Paired axial CT (left) and PSMA PET (right), 18F-PSMA tracer. Slice 328 of 403.
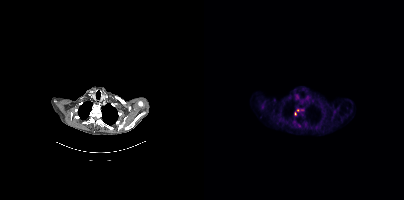
Coordinates are pixels of the whole 404×200 image, on the PET (right) panel. Small PSMA-avid foci (2 to 4 PET voxels across) near (center x, center y): (295, 113); (298, 110).